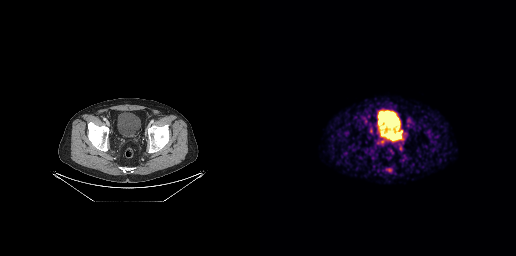
Coordinates are pixels of the whole 516×256 image, on the PET (right) panel. PSMA-avid tumor lesion bounding box (x0, y0)-(x1, y1): (390, 133)-(401, 140). Small PSMA-avid focus (2 to 4 PET voxels across) near (center x, center y): (381, 142).